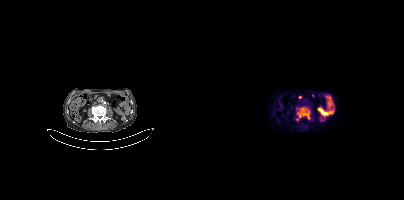
{"modality":"PSMA PET/CT","view":"axial","tracer":"18F-PSMA","image_size":[404,200],"boxes_on":"pet_panel","coord_format":"x0,y0,x1,y1","lesion_bboxes":[[296,106,310,120]]}